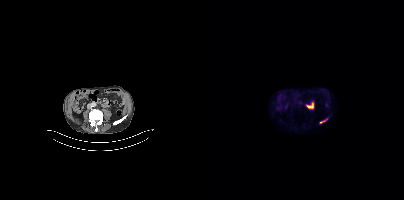
Two-panel axial: CT | PSMA PET, 18F tracer. Slice position z = 142 mm.
Coordinates are pixels of the whole 404×200 image, on the PET (right) panel. PSMA-avid tumor lesion bounding boxes:
| # | x0 | y0 | x1 | y1 |
|---|---|---|---|---|
| 1 | 319 | 118 | 328 | 123 |